modality: PSMA PET/CT | tracer: 18F | view: axial | PET matrix: 200×200 | de-identification: face masked with black rectangle
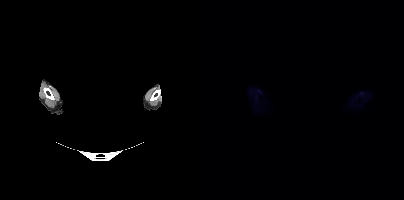
Negative for PSMA-avid disease on this slice.